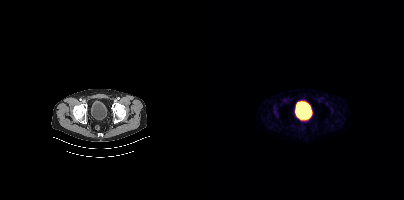
Negative for PSMA-avid disease on this slice. Left: CT. Right: PSMA PET, same axial level, [68Ga]Ga-PSMA-11 tracer. Acquired on Siemens Biograph mCT Flow 20. Slice position z = -1488 mm.